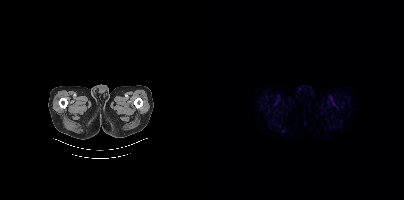
Paired axial CT (left) and PSMA PET (right), 18F-PSMA tracer. Negative for PSMA-avid disease on this slice.